Paired axial CT (left) and PSMA PET (right), 18F-PSMA tracer. Acquired on Siemens Biograph mCT Flow 20. Slice position z = -360 mm.
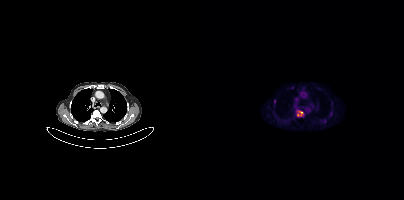
Coordinates are pixels of the whole 404×200 image, on the PET (right) panel. PSMA-avid tumor lesion bounding boxes:
| # | x0 | y0 | x1 | y1 |
|---|---|---|---|---|
| 1 | 297 | 111 | 303 | 116 |
Small PSMA-avid focus (2 to 4 PET voxels across) near (center x, center y): (274, 101).